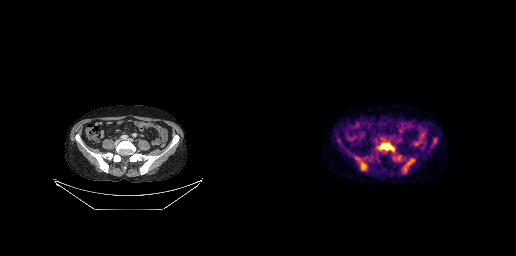
modality: PSMA PET/CT | tracer: 18F-PSMA | view: axial | PET matrix: 256×256
Coordinates are pixels of the whole 516×256 image, on the PET (right) panel. PSMA-avid tumor lesion bounding boxes (x0,y0,x1,y1): [403,158,414,172], [380,143,393,150], [361,162,366,170], [393,155,401,160]. Small PSMA-avid focus (2 to 4 PET voxels across) near (center x, center y): (357, 158).